Technique: Two-panel axial: CT | PSMA PET, 18F-PSMA tracer. acquired on Siemens Biograph mCT Flow 20.
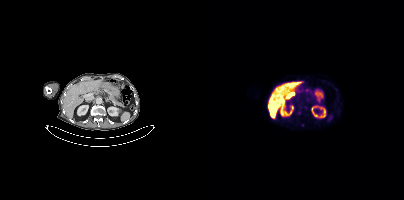
Findings: Coordinates are pixels of the whole 404×200 image, on the PET (right) panel. Small PSMA-avid foci (2 to 4 PET voxels across) near (center x, center y): (299, 112) | (302, 125).